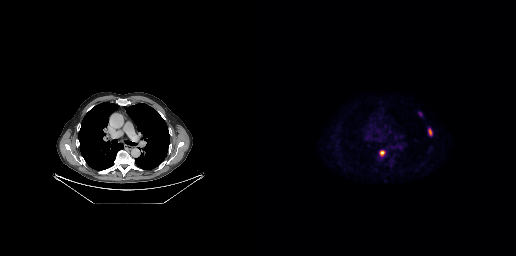
modality: PSMA PET/CT | tracer: [18F]PSMA-1007 | view: axial | PET matrix: 256×256
Coordinates are pixels of the whole 516×256 image, on the PET (right) panel. PSMA-avid tumor lesion bounding boxes (x0, y0)-(x1, y1): (428, 128)-(432, 135) | (380, 150)-(385, 156). Small PSMA-avid focus (2 to 4 PET voxels across) near (center x, center y): (420, 113).